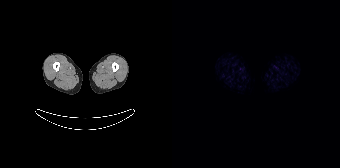
Findings: No PSMA-avid tumor lesions on this slice.
Technique: Two-panel axial: CT | PSMA PET, 18F tracer.